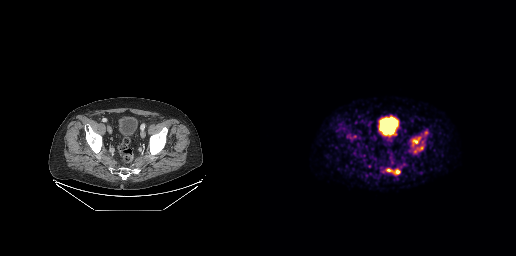
Technique: Left: CT. Right: PSMA PET, same axial level, 68Ga-PSMA tracer. slice position z = -764 mm.
Findings: Coordinates are pixels of the whole 516×256 image, on the PET (right) panel. PSMA-avid tumor lesion bounding boxes (x1, y1, x2, y2): x1=413 y1=138 x2=419 y2=143; x1=394 y1=169 x2=399 y2=174; x1=387 y1=169 x2=392 y2=171. Small PSMA-avid focus (2 to 4 PET voxels across) near (center x, center y): (421, 148).